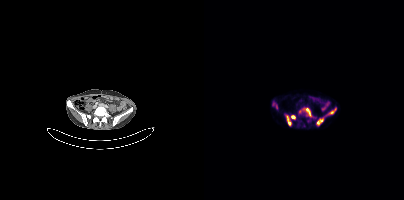
Coordinates are pixels of the whole 404×200 image, on the PET (right) panel. PSMA-avid tumor lesion bounding boxes (x0, y0)-(x1, y1): (287, 117)-(290, 125) / (306, 108)-(310, 115) / (330, 109)-(335, 113). Small PSMA-avid foci (2 to 4 PET voxels across) near (center x, center y): (292, 117) / (318, 122) / (321, 120) / (276, 107).